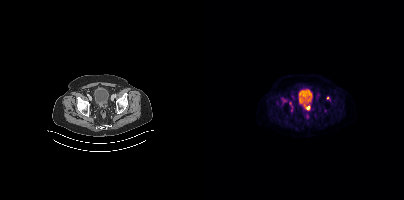
Left: CT. Right: PSMA PET, same axial level, 18F tracer.
Coordinates are pixels of the whole 404×200 image, on the PET (right) panel. PSMA-avid tumor lesion bounding boxes:
| # | x0 | y0 | x1 | y1 |
|---|---|---|---|---|
| 1 | 305 | 105 | 310 | 109 |
Small PSMA-avid foci (2 to 4 PET voxels across) near (center x, center y): (290, 103); (327, 97); (304, 104).